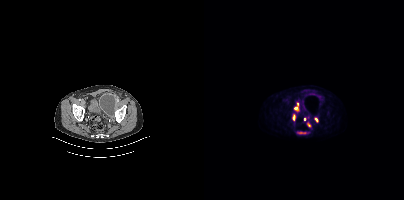
Coordinates are pixels of the whole 404×200 image, on the PET (right) panel. PSMA-avid tumor lesion bounding boxes (x1, y1, x2, y2): x1=294 y1=103 x2=298 y2=110; x1=293 y1=114 x2=295 y2=120. Small PSMA-avid foci (2 to 4 PET voxels across) near (center x, center y): (316, 119); (308, 125); (304, 118).